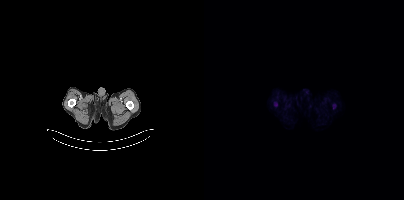
Negative for PSMA-avid disease on this slice. Two-panel axial: CT | PSMA PET, [18F]PSMA-1007 tracer. Acquired on Siemens Biograph mCT Flow 20. Slice 27 of 375.